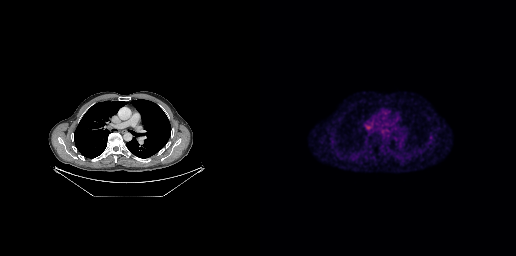
{"image_size":[516,256],"boxes_on":"pet_panel","coord_format":"x0,y0,x1,y1","lesion_bboxes":[[365,124,371,131]],"modality":"PSMA PET/CT","view":"axial","tracer":"18F-PSMA"}